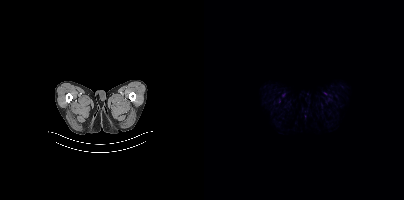
Findings: No PSMA-avid tumor lesions on this slice.
Technique: Two-panel axial: CT | PSMA PET, 18F-PSMA tracer. acquired on Siemens Biograph mCT Flow 20. slice 14 of 421.